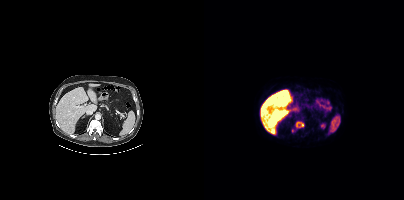
Left: CT. Right: PSMA PET, same axial level, 18F tracer. Slice 307 of 508. PET matrix 200×200, 4.1 mm in-plane voxel size. Coordinates are pixels of the whole 404×200 image, on the PET (right) panel. PSMA-avid tumor lesion bounding box (x0,y0,x1,y1): [291,121,304,132].